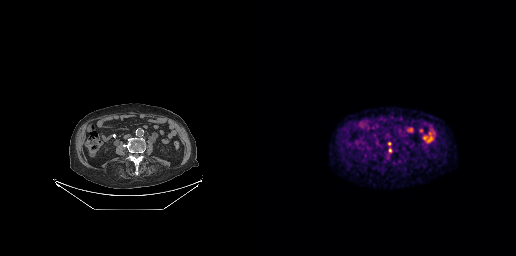
Technique: Two-panel axial: CT | PSMA PET, 18F tracer. PET matrix 256×256, 2.7 mm in-plane voxel size.
Findings: Coordinates are pixels of the whole 516×256 image, on the PET (right) panel. Small PSMA-avid foci (2 to 4 PET voxels across) near (center x, center y): (390, 150) | (389, 143).